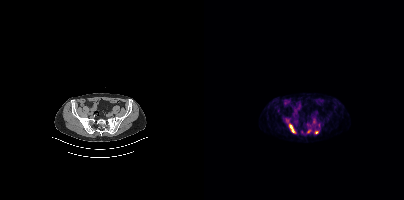
Coordinates are pixels of the whole 404×200 image, on the PET (right) panel. PSMA-avid tumor lesion bounding box (x0,y0,x1,y1): [289,124,295,133]. Small PSMA-avid foci (2 to 4 PET voxels across) near (center x, center y): (316, 132) (308, 131).